Technique: Paired axial CT (left) and PSMA PET (right), [18F]PSMA-1007 tracer. slice position z = -876 mm.
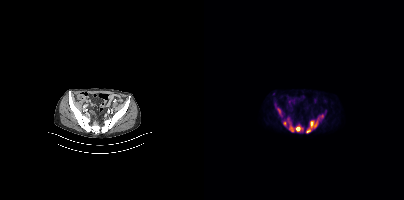
Findings: Coordinates are pixels of the whole 404×200 image, on the PET (right) panel. (showing 4 of 5 foci) PSMA-avid tumor lesion bounding boxes (x0, y0)-(x1, y1): (306, 114)-(323, 133) | (289, 125)-(302, 131) | (277, 108)-(281, 115) | (283, 121)-(286, 125).